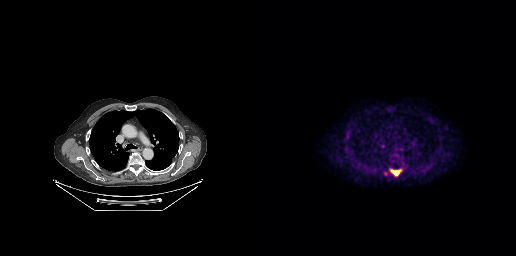
{"modality":"PSMA PET/CT","view":"axial","tracer":"[18F]PSMA-1007","image_size":[516,256],"boxes_on":"pet_panel","coord_format":"x0,y0,x1,y1","lesion_bboxes":[[391,170,400,175]]}